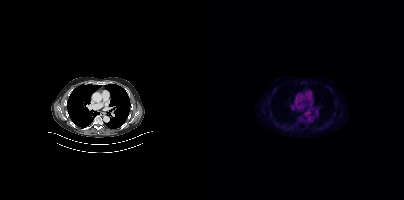
Findings: Negative for PSMA-avid disease on this slice.
Technique: Two-panel axial: CT | PSMA PET, 18F tracer. acquired on Siemens Biograph mCT Flow 20. slice 281 of 415. PET matrix 200×200, 4.1 mm in-plane voxel size.